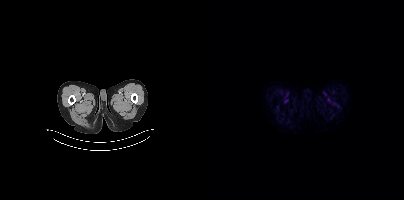
{"modality":"PSMA PET/CT","view":"axial","tracer":"18F","image_size":[404,200],"boxes_on":"pet_panel","coord_format":"x0,y0,x1,y1","psma_avid_lesions":false}